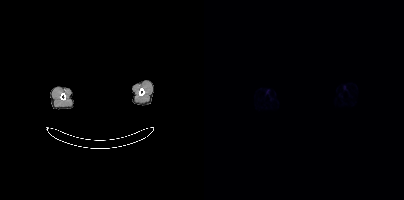
Paired axial CT (left) and PSMA PET (right), 68Ga tracer. The head region is masked for de-identification. This slice has no annotated PSMA-avid lesion.